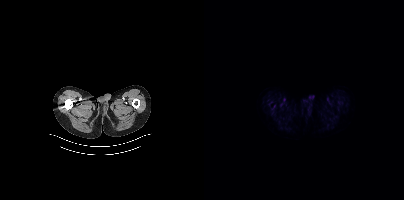
modality: PSMA PET/CT | tracer: [18F]PSMA-1007 | view: axial | PET matrix: 200×200
This slice has no annotated PSMA-avid lesion.